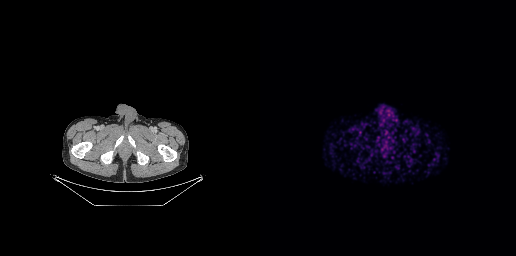
Two-panel axial: CT | PSMA PET, 68Ga-PSMA tracer. PET matrix 256×256, 2.7 mm in-plane voxel size. Negative for PSMA-avid disease on this slice.